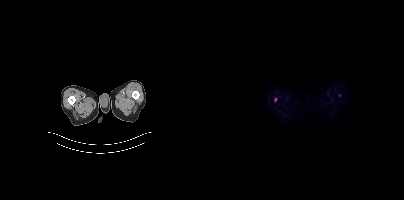
- Left: CT. Right: PSMA PET, same axial level, 18F tracer
- acquired on Siemens Biograph mCT Flow 20
- slice 19 of 413
- PET matrix 200×200, 4.1 mm in-plane voxel size
Findings: Only PSMA-avid lesion pieces thinner than 2 PET voxels on this slice (not listed).